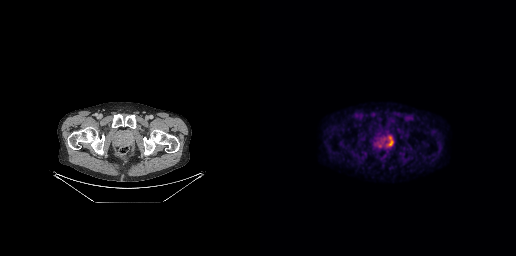
Coordinates are pixels of the whole 516×256 image, on the PET (right) panel. PSMA-avid tumor lesion bounding box (x1, y1, x2, y2): x1=387 y1=136 x2=393 y2=146.